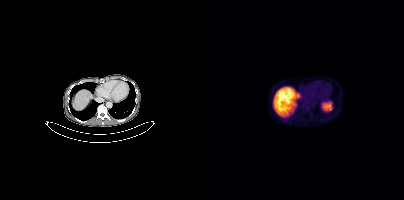
Coordinates are pixels of the whole 404×200 image, on the PET (right) panel. Small PSMA-avid focus (2 to 4 PET voxels across) near (center x, center y): (308, 107).